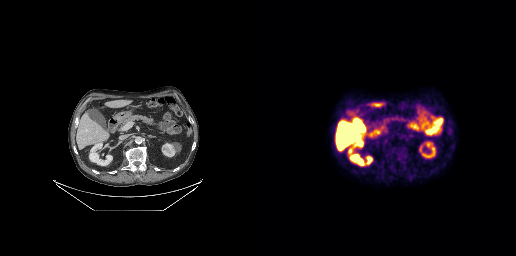
This slice has no annotated PSMA-avid lesion.